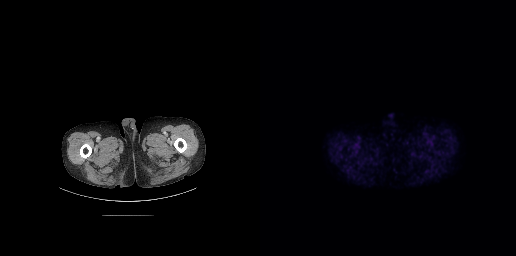
{"modality":"PSMA PET/CT","view":"axial","tracer":"[18F]PSMA-1007","image_size":[516,256],"boxes_on":"pet_panel","coord_format":"x0,y0,x1,y1","psma_avid_lesions":false}